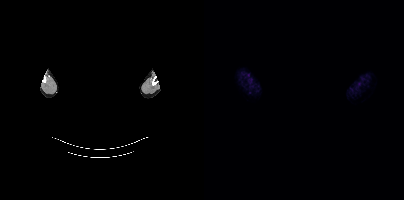
Left: CT. Right: PSMA PET, same axial level, [18F]PSMA-1007 tracer. Acquired on Siemens Biograph mCT Flow 20. PET matrix 200×200, 4.1 mm in-plane voxel size. Head region blanked for anonymization (face removed). Negative for PSMA-avid disease on this slice.